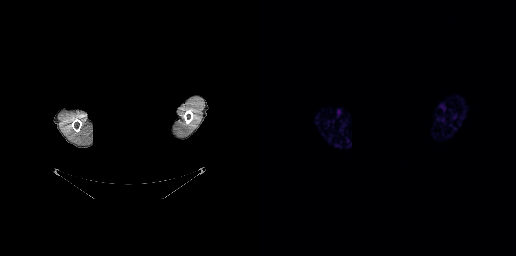
Findings: This slice has no annotated PSMA-avid lesion.
Technique: Paired axial CT (left) and PSMA PET (right), [68Ga]Ga-PSMA-11 tracer.
Note: The face region was removed for patient privacy by blanking a rectangle over the head.